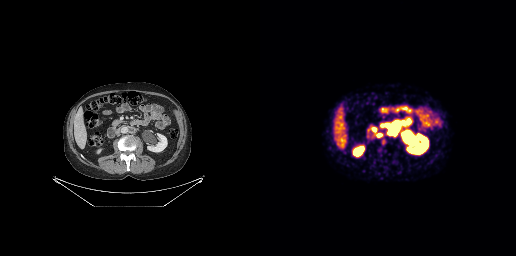
modality: PSMA PET/CT | tracer: 68Ga | view: axial
Coordinates are pixels of the whole 516×256 image, on the PET (right) panel. PSMA-avid tumor lesion bounding boxes (x0, y0)-(x1, y1): (387, 125)-(398, 134); (376, 133)-(382, 137).